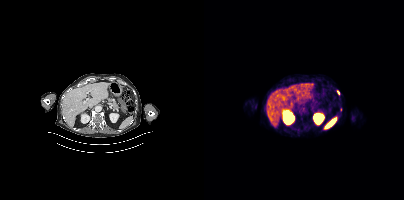
Coordinates are pixels of the whole 404×200 image, on the PET (right) panel. Small PSMA-avid focus (2 to 4 PET voxels across) near (center x, center y): (338, 92).